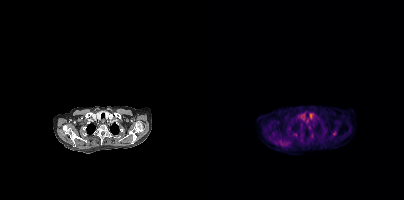
Coordinates are pixels of the whole 404×200 image, on the PET (right) panel. (showing 3 of 4 foci) Small PSMA-avid foci (2 to 4 PET voxels across) near (center x, center y): (334, 133) | (312, 135) | (295, 135). Paired axial CT (left) and PSMA PET (right), 18F-PSMA tracer. Acquired on Siemens Biograph mCT Flow 20. Slice position z = 96 mm.